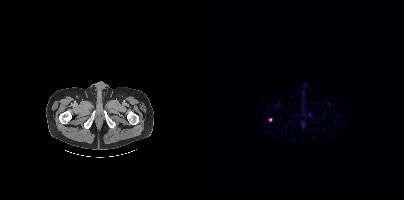
- Paired axial CT (left) and PSMA PET (right), 18F tracer
- acquired on Siemens Biograph mCT Flow 20
- slice 28 of 417
Findings: Coordinates are pixels of the whole 404×200 image, on the PET (right) panel. Small PSMA-avid focus (2 to 4 PET voxels across) near (center x, center y): (270, 119).